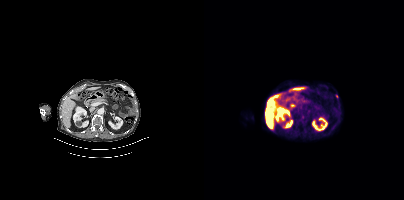
{"image_size":[404,200],"boxes_on":"pet_panel","coord_format":"x0,y0,x1,y1","lesion_bboxes":[],"small_foci_centers":[[336,96]],"modality":"PSMA PET/CT","view":"axial","tracer":"[18F]PSMA-1007"}